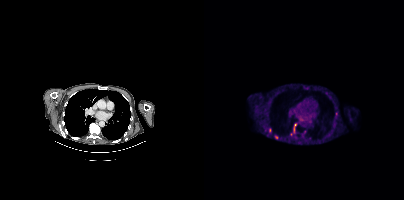
{"modality":"PSMA PET/CT","view":"axial","tracer":"18F","image_size":[404,200],"boxes_on":"pet_panel","coord_format":"x0,y0,x1,y1","partial":true,"lesion_bboxes":[[293,128,294,132]],"small_foci_centers":[[295,125],[276,137],[269,130]]}